Left: CT. Right: PSMA PET, same axial level, [68Ga]Ga-PSMA-11 tracer. Slice position z = -1576 mm. PET matrix 200×200, 4.1 mm in-plane voxel size.
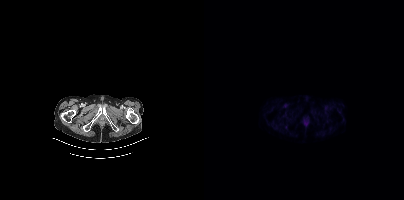
This slice has no annotated PSMA-avid lesion.